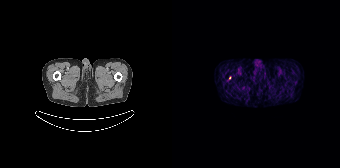
Left: CT. Right: PSMA PET, same axial level, 68Ga tracer. Acquired on Siemens Biograph 64-4R TruePoint. Slice 35 of 195. PET matrix 168×168, 4.1 mm in-plane voxel size. Coordinates are pixels of the whole 340×168 image, on the PET (right) panel. Small PSMA-avid focus (2 to 4 PET voxels across) near (center x, center y): (229, 77).